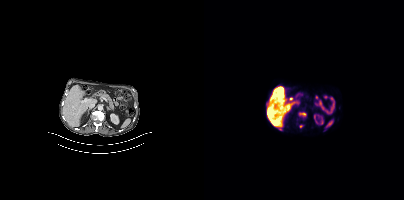
Two-panel axial: CT | PSMA PET, [18F]PSMA-1007 tracer. Coordinates are pixels of the whole 404×200 image, on the PET (right) panel. PSMA-avid tumor lesion bounding box (x0,y0,x1,y1): [300,113,305,115]. Small PSMA-avid focus (2 to 4 PET voxels across) near (center x, center y): (300, 126).